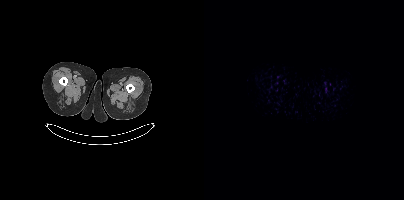
No PSMA-avid tumor lesions on this slice.
modality: PSMA PET/CT | tracer: [18F]PSMA-1007 | view: axial